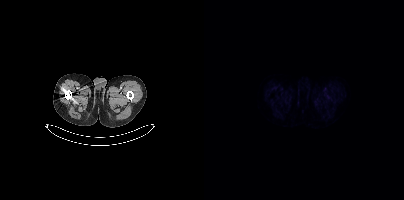
No PSMA-avid tumor lesions on this slice. Left: CT. Right: PSMA PET, same axial level, 18F-PSMA tracer. Acquired on Siemens Biograph mCT Flow 20. Slice position z = -328 mm.